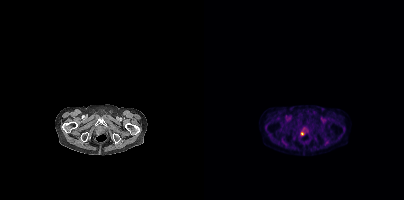
Two-panel axial: CT | PSMA PET, 18F tracer. Acquired on Siemens Biograph mCT Flow 20. Slice 57 of 389. PET matrix 200×200, 4.1 mm in-plane voxel size. Coordinates are pixels of the whole 404×200 image, on the PET (right) panel. Small PSMA-avid focus (2 to 4 PET voxels across) near (center x, center y): (302, 133).